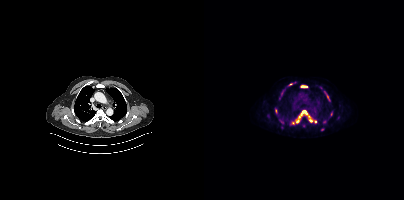
Coordinates are pixels of the whole 404×200 image, on the PET (right) panel. PSMA-avid tumor lesion bounding boxes:
| # | x0 | y0 | x1 | y1 |
|---|---|---|---|---|
| 1 | 292 | 114 | 301 | 124 |
| 2 | 302 | 110 | 312 | 122 |
| 3 | 301 | 86 | 307 | 87 |
Small PSMA-avid foci (2 to 4 PET voxels across) near (center x, center y): (322, 129); (290, 84); (327, 96); (331, 114); (315, 121); (275, 111).
Left: CT. Right: PSMA PET, same axial level, 18F-PSMA tracer. PET matrix 200×200, 4.1 mm in-plane voxel size.